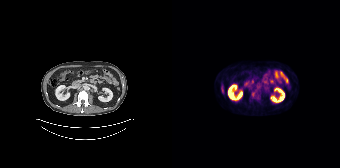
Findings: Coordinates are pixels of the whole 340×168 image, on the PET (right) panel. PSMA-avid tumor lesion bounding box (x0,y0,x1,y1): [252,92,254,96].
Technique: Two-panel axial: CT | PSMA PET, 18F tracer. slice position z = -1056 mm. PET matrix 168×168, 4.1 mm in-plane voxel size.